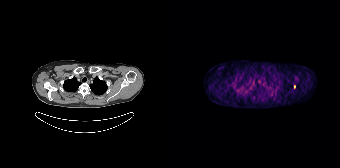
Coordinates are pixels of the whole 340×168 image, on the PET (right) panel. Small PSMA-avid focus (2 to 4 PET voxels across) near (center x, center y): (294, 86).